Left: CT. Right: PSMA PET, same axial level, 68Ga tracer. Acquired on Siemens Biograph mCT Flow 20. Slice position z = -996 mm. PET matrix 200×200, 4.1 mm in-plane voxel size.
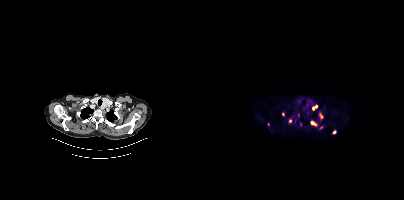
Coordinates are pixels of the whole 404×200 image, on the PET (right) panel. PSMA-avid tumor lesion bounding boxes (x0,y0,x1,y1): [311,121,317,126], [289,119,292,124], [319,112,322,117], [312,105,317,110], [294,118,296,123], [300,122,301,127]. Small PSMA-avid foci (2 to 4 PET voxels across) near (center x, center y): (321, 127), (283, 114), (298, 114), (334, 132), (268, 124).